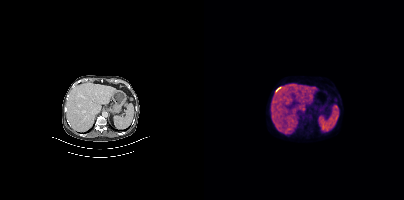
modality: PSMA PET/CT | tracer: [18F]PSMA-1007 | view: axial
This slice has no annotated PSMA-avid lesion.